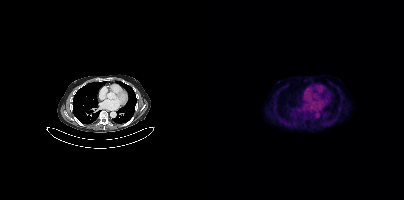
modality: PSMA PET/CT | tracer: 18F-PSMA | view: axial | PET matrix: 200×200
Negative for PSMA-avid disease on this slice.